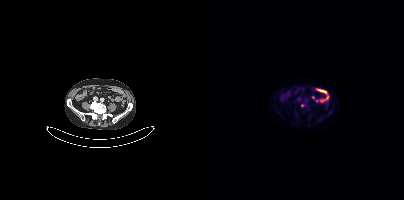
Paired axial CT (left) and PSMA PET (right), [18F]PSMA-1007 tracer. Acquired on Siemens Biograph mCT Flow 20. Slice position z = -668 mm. Coordinates are pixels of the whole 404×200 image, on the PET (right) panel. Small PSMA-avid focus (2 to 4 PET voxels across) near (center x, center y): (302, 105).